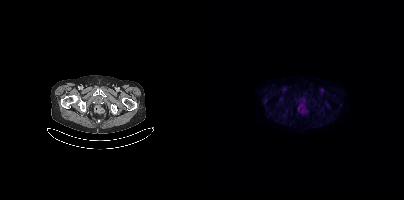
No tumor lesions annotated on this slice. Two-panel axial: CT | PSMA PET, 18F tracer. Acquired on Siemens Biograph mCT Flow 20. Slice position z = -1464 mm. PET matrix 200×200, 4.1 mm in-plane voxel size.